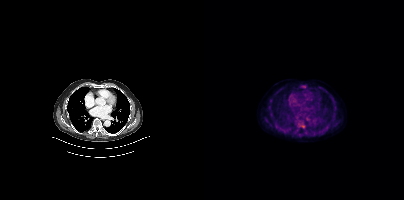
modality: PSMA PET/CT | tracer: [18F]PSMA-1007 | view: axial | PET matrix: 200×200
Coordinates are pixels of the whole 404×200 image, on the PET (right) panel. PSMA-avid tumor lesion bounding box (x1, y1, x2, y2): x1=300 y1=123 x2=305 y2=128.